- Two-panel axial: CT | PSMA PET, 18F-PSMA tracer
- slice 1 of 427
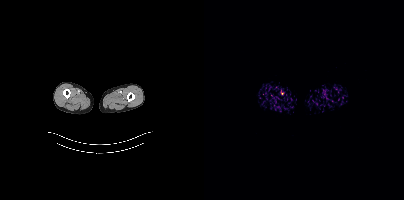
Findings: No PSMA-avid tumor lesions on this slice.